Paired axial CT (left) and PSMA PET (right), 18F-PSMA tracer. Acquired on Siemens Biograph mCT Flow 20. Slice 250 of 415.
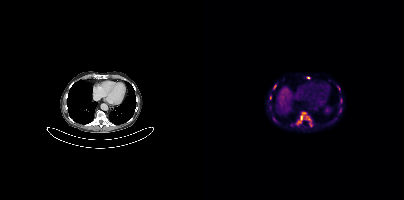
Coordinates are pixels of the whole 404×200 image, on the PET (right) panel. PSMA-avid tumor lesion bounding boxes (partial; 4 more foci not listed):
| # | x0 | y0 | x1 | y1 |
|---|---|---|---|---|
| 1 | 297 | 112 | 311 | 124 |
Small PSMA-avid foci (2 to 4 PET voxels across) near (center x, center y): (275, 86); (270, 97); (310, 124); (308, 77).